Paired axial CT (left) and PSMA PET (right), 18F-PSMA tracer.
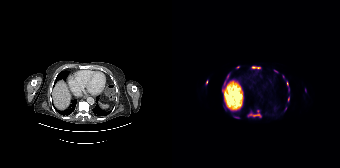
Coordinates are pixels of the whole 340×168 image, on the PET (right) panel. PSMA-avid tumor lesion bounding boxes (partial; 5 more foci not listed):
| # | x0 | y0 | x1 | y1 |
|---|---|---|---|---|
| 1 | 249 | 114 | 260 | 116 |
| 2 | 252 | 66 | 260 | 68 |
Small PSMA-avid foci (2 to 4 PET voxels across) near (center x, center y): (287, 83); (238, 67); (288, 98); (236, 117); (206, 82); (222, 91).